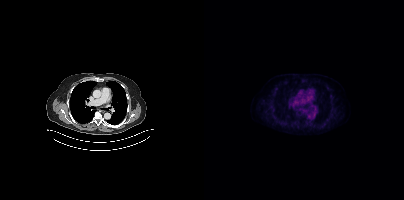
Technique: Left: CT. Right: PSMA PET, same axial level, [18F]PSMA-1007 tracer. acquired on Siemens Biograph mCT Flow 20.
Findings: Negative for PSMA-avid disease on this slice.